A rectangle over the head was blacked out to remove identifiable facial features. Two-panel axial: CT | PSMA PET, [18F]PSMA-1007 tracer. PET matrix 200×200, 4.1 mm in-plane voxel size.
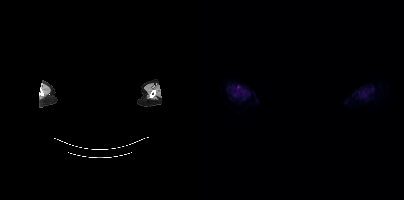
This slice has no annotated PSMA-avid lesion.